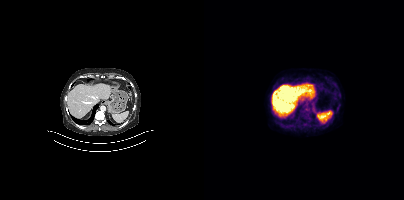
Negative for PSMA-avid disease on this slice. Left: CT. Right: PSMA PET, same axial level, 18F-PSMA tracer. Slice 204 of 356. PET matrix 200×200, 4.1 mm in-plane voxel size.